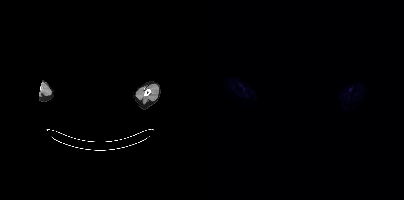
This slice has no annotated PSMA-avid lesion. Facial anatomy redacted by setting a rectangular region of the head to black. Left: CT. Right: PSMA PET, same axial level, 18F-PSMA tracer. Acquired on Siemens Biograph mCT Flow 20. Slice 364 of 375. PET matrix 200×200, 4.1 mm in-plane voxel size.